Left: CT. Right: PSMA PET, same axial level, [68Ga]Ga-PSMA-11 tracer.
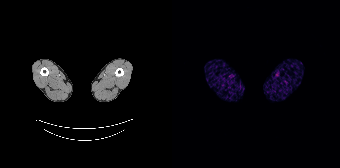
No PSMA-avid tumor lesions on this slice.